Paired axial CT (left) and PSMA PET (right), 18F-PSMA tracer. Slice position z = -870 mm.
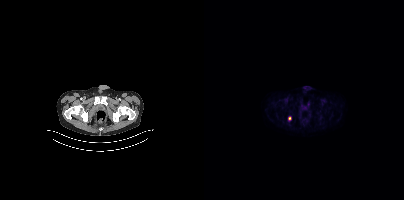
Coordinates are pixels of the whole 404×200 image, on the PET (right) panel. Small PSMA-avid focus (2 to 4 PET voxels across) near (center x, center y): (289, 118).